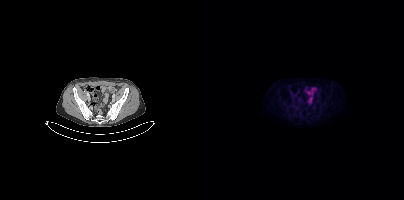
{"modality":"PSMA PET/CT","view":"axial","tracer":"18F-PSMA","image_size":[404,200],"boxes_on":"pet_panel","coord_format":"x0,y0,x1,y1","psma_avid_lesions":false}